Two-panel axial: CT | PSMA PET, 18F-PSMA tracer. PET matrix 200×200, 4.1 mm in-plane voxel size. Any black rectangle over the head is a privacy mask, not anatomy.
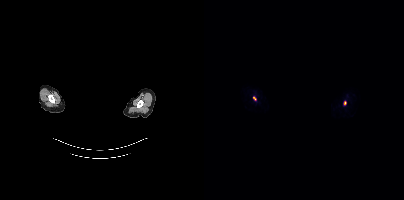
Coordinates are pixels of the whole 404×200 image, on the PET (right) panel. Small PSMA-avid foci (2 to 4 PET voxels across) near (center x, center y): (345, 102) / (254, 98).